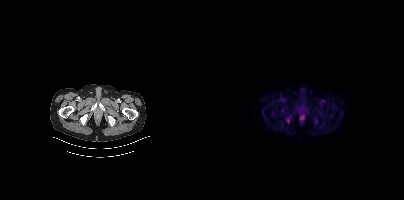
{"modality":"PSMA PET/CT","view":"axial","tracer":"18F","image_size":[404,200],"boxes_on":"pet_panel","coord_format":"x0,y0,x1,y1","psma_avid_lesions":false}